- Paired axial CT (left) and PSMA PET (right), [18F]PSMA-1007 tracer
- acquired on GE Discovery 690
- slice position z = -541 mm
- PET matrix 256×256, 2.7 mm in-plane voxel size
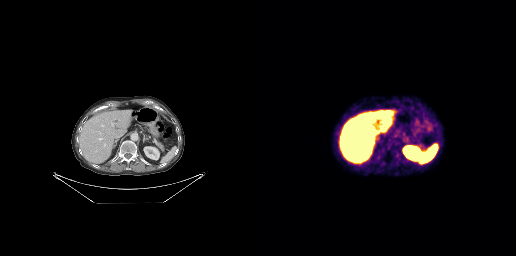
Findings: No PSMA-avid tumor lesions on this slice.